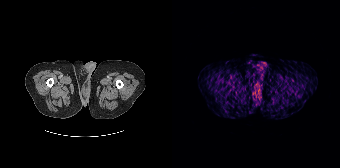
Negative for PSMA-avid disease on this slice.
modality: PSMA PET/CT | tracer: 68Ga | view: axial | PET matrix: 168×168